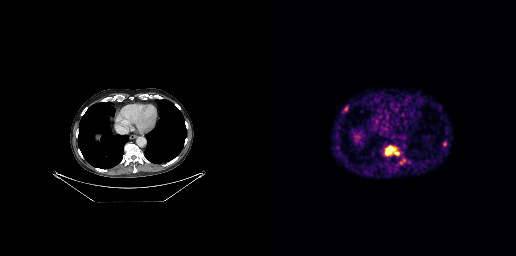
modality: PSMA PET/CT | tracer: 68Ga-PSMA | view: axial
Coordinates are pixels of the whole 516×256 image, on the PET (right) panel. PSMA-avid tumor lesion bounding boxes (x0,y0,x1,y1): [386,147,398,154] [343,106,348,112]. Small PSMA-avid focus (2 to 4 PET voxels across) near (center x, center y): (444, 144).